Paired axial CT (left) and PSMA PET (right), 18F-PSMA tracer. Acquired on Siemens Biograph mCT Flow 20. PET matrix 200×200, 4.1 mm in-plane voxel size. De-identified by setting a box covering the face to black before release.
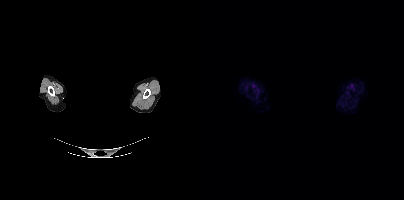
Negative for PSMA-avid disease on this slice.